Left: CT. Right: PSMA PET, same axial level, 18F-PSMA tracer.
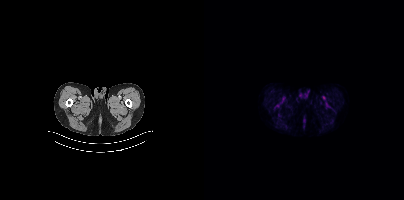
Negative for PSMA-avid disease on this slice.